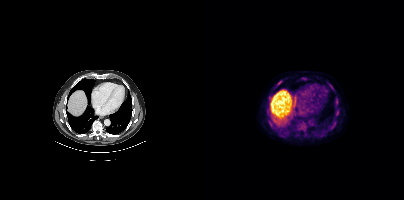
Left: CT. Right: PSMA PET, same axial level, [18F]PSMA-1007 tracer. Coordinates are pixels of the whole 404×200 image, on the PET (right) panel. (showing 4 of 5 foci) PSMA-avid tumor lesion bounding box (x1, y1, x2, y2): x1=330 y1=85 x2=333 y2=89. Small PSMA-avid foci (2 to 4 PET voxels across) near (center x, center y): (278, 83) / (338, 111) / (336, 99).